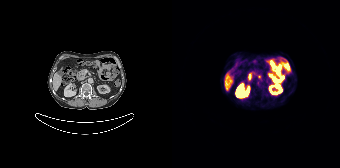
{"modality":"PSMA PET/CT","view":"axial","tracer":"68Ga","image_size":[340,168],"boxes_on":"pet_panel","coord_format":"x0,y0,x1,y1","psma_avid_lesions":false}